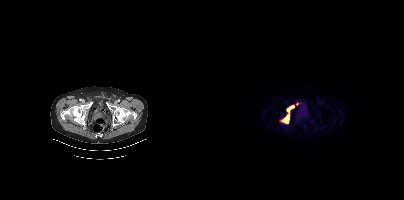
Coordinates are pixels of the whole 404×200 image, on the PET (right) panel. PSMA-avid tumor lesion bounding boxes (partial; 1 more focus not listed):
| # | x0 | y0 | x1 | y1 |
|---|---|---|---|---|
| 1 | 283 | 114 | 289 | 122 |
| 2 | 287 | 105 | 294 | 111 |
Small PSMA-avid focus (2 to 4 PET voxels across) near (center x, center y): (279, 120).
Paired axial CT (left) and PSMA PET (right), [18F]PSMA-1007 tracer. Slice position z = -1407 mm.